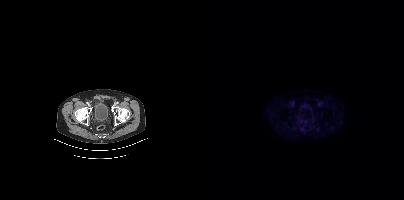
- Two-panel axial: CT | PSMA PET, 18F-PSMA tracer
- slice position z = -810 mm
- PET matrix 200×200, 4.1 mm in-plane voxel size
Findings: Coordinates are pixels of the whole 404×200 image, on the PET (right) panel. Small PSMA-avid focus (2 to 4 PET voxels across) near (center x, center y): (305, 121).